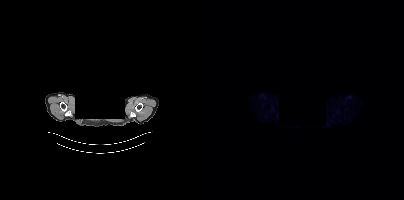
{"modality":"PSMA PET/CT","view":"axial","tracer":"[18F]PSMA-1007","image_size":[404,200],"boxes_on":"pet_panel","coord_format":"x0,y0,x1,y1","deidentification":"head region blanked (face removed)","psma_avid_lesions":false}